Technique: Paired axial CT (left) and PSMA PET (right), [18F]PSMA-1007 tracer. slice position z = -278 mm. PET matrix 200×200, 4.1 mm in-plane voxel size.
Note: Head region blanked for anonymization (face removed).
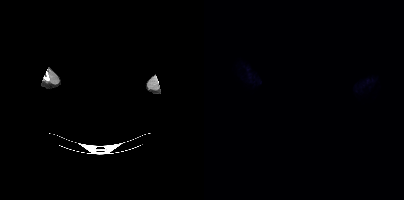
Findings: Negative for PSMA-avid disease on this slice.